Two-panel axial: CT | PSMA PET, 18F tracer. Slice position z = -406 mm.
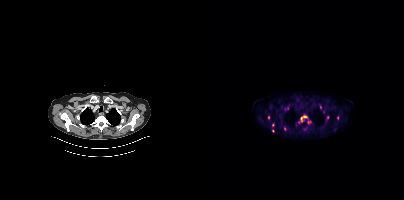
Coordinates are pixels of the whole 404×200 image, on the PET (right) panel. PSMA-avid tumor lesion bounding boxes (partial; 2 more foci not listed):
| # | x0 | y0 | x1 | y1 |
|---|---|---|---|---|
| 1 | 300 | 115 | 307 | 121 |
Small PSMA-avid foci (2 to 4 PET voxels across) near (center x, center y): (309, 122); (284, 129); (268, 117); (320, 106); (327, 117); (272, 124); (272, 130).